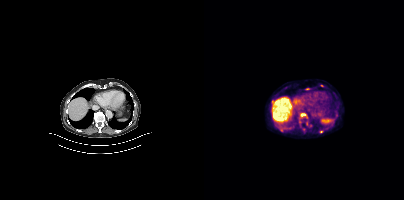
Left: CT. Right: PSMA PET, same axial level, [18F]PSMA-1007 tracer. Acquired on Siemens Biograph mCT Flow 20. PET matrix 200×200, 4.1 mm in-plane voxel size. Coordinates are pixels of the whole 404×200 image, on the PET (right) panel. (showing 5 of 6 foci) PSMA-avid tumor lesion bounding box (x0,y0,x1,y1): [301,114,305,115]. Small PSMA-avid foci (2 to 4 PET voxels across) near (center x, center y): (331, 120) (307, 88) (321, 131) (322, 85).